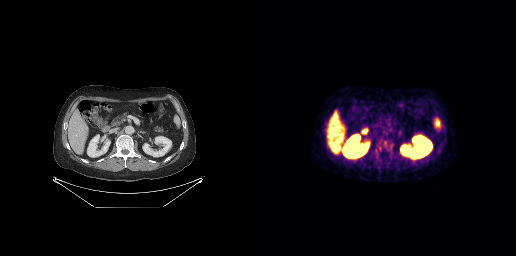
Technique: Paired axial CT (left) and PSMA PET (right), [18F]PSMA-1007 tracer. acquired on GE Discovery 690. slice position z = -630 mm. PET matrix 256×256, 2.7 mm in-plane voxel size.
Findings: This slice has no annotated PSMA-avid lesion.